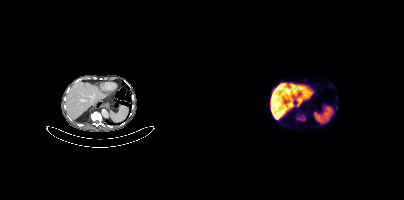
- Left: CT. Right: PSMA PET, same axial level, 18F-PSMA tracer
- acquired on Siemens Biograph mCT Flow 20
- slice position z = -712 mm
- PET matrix 200×200, 4.1 mm in-plane voxel size
Findings: Coordinates are pixels of the whole 404×200 image, on the PET (right) panel. PSMA-avid tumor lesion bounding box (x0, y0)-(x1, y1): (297, 115)-(305, 120).